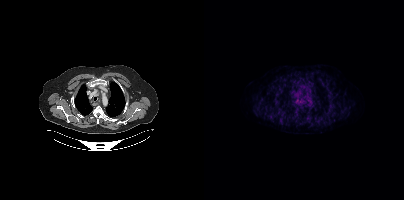
- Left: CT. Right: PSMA PET, same axial level, [18F]PSMA-1007 tracer
Findings: This slice has no annotated PSMA-avid lesion.